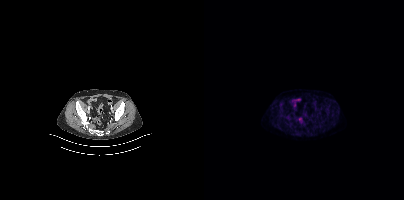
- Two-panel axial: CT | PSMA PET, [18F]PSMA-1007 tracer
- acquired on Siemens Biograph mCT Flow 20
- slice position z = -858 mm
Findings: Negative for PSMA-avid disease on this slice.